- head region blanked for anonymization (face removed)
- Two-panel axial: CT | PSMA PET, 18F-PSMA tracer
- acquired on Siemens Biograph mCT Flow 20
- slice position z = 172 mm
- PET matrix 200×200, 4.1 mm in-plane voxel size
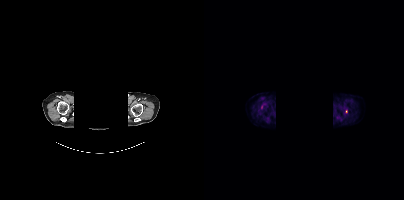
Findings: Coordinates are pixels of the whole 404×200 image, on the PET (right) panel. Small PSMA-avid focus (2 to 4 PET voxels across) near (center x, center y): (346, 111).